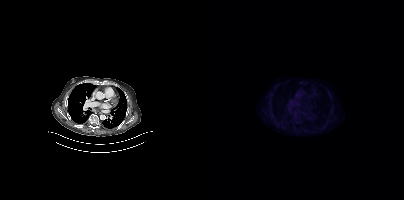
- Two-panel axial: CT | PSMA PET, [18F]PSMA-1007 tracer
- acquired on Siemens Biograph mCT Flow 20
- PET matrix 200×200, 4.1 mm in-plane voxel size
Findings: Negative for PSMA-avid disease on this slice.